Left: CT. Right: PSMA PET, same axial level, 18F tracer. PET matrix 200×200, 4.1 mm in-plane voxel size.
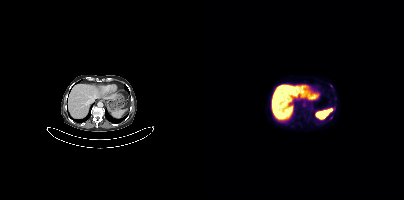
No tumor lesions annotated on this slice.